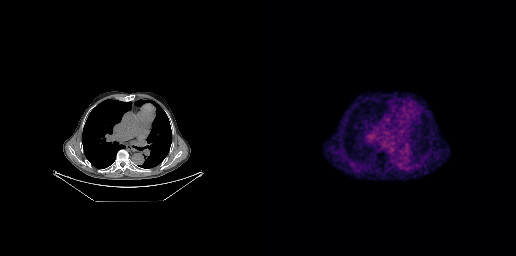
{"modality":"PSMA PET/CT","view":"axial","tracer":"68Ga-PSMA","image_size":[516,256],"boxes_on":"pet_panel","coord_format":"x0,y0,x1,y1","psma_avid_lesions":false}